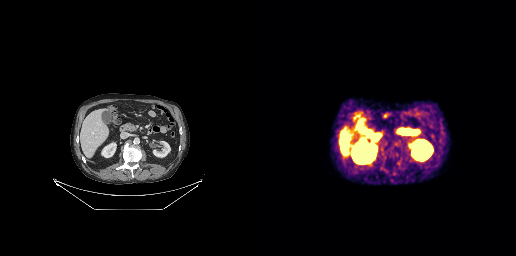
Findings: This slice has no annotated PSMA-avid lesion.
- Left: CT. Right: PSMA PET, same axial level, 68Ga tracer
- acquired on GE Discovery 690
- slice position z = -582 mm